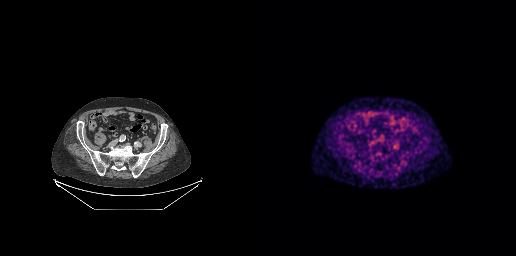
{"image_size":[516,256],"boxes_on":"pet_panel","coord_format":"x0,y0,x1,y1","psma_avid_lesions":false,"modality":"PSMA PET/CT","view":"axial","tracer":"[18F]PSMA-1007"}